Technique: Left: CT. Right: PSMA PET, same axial level, 18F tracer. acquired on Siemens Biograph mCT Flow 20. slice position z = -708 mm.
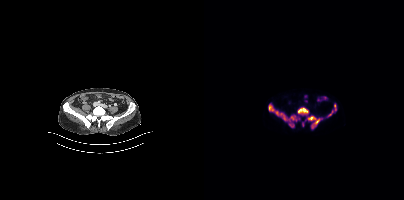
Findings: Coordinates are pixels of the whole 404×200 image, on the PET (right) panel. (showing 7 of 8 foci) PSMA-avid tumor lesion bounding boxes (x0, y0)-(x1, y1): (268, 104)-(297, 121); (307, 116)-(322, 128); (297, 107)-(308, 114); (289, 123)-(294, 127); (334, 105)-(336, 110); (328, 111)-(332, 116). Small PSMA-avid focus (2 to 4 PET voxels across) near (center x, center y): (302, 124).